modality: PSMA PET/CT | tracer: 18F-PSMA | view: axial
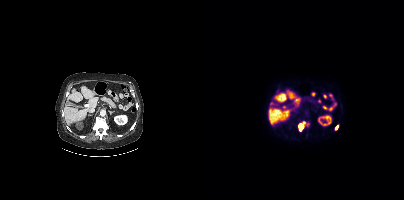
Coordinates are pixels of the whole 404×200 image, on the PET (right) panel. PSMA-avid tumor lesion bounding boxes (x1, y1, x2, y2): x1=298 y1=122 x2=305 y2=131 / x1=335 y1=125 x2=338 y2=129.